Paired axial CT (left) and PSMA PET (right), 18F tracer. PET matrix 200×200, 4.1 mm in-plane voxel size.
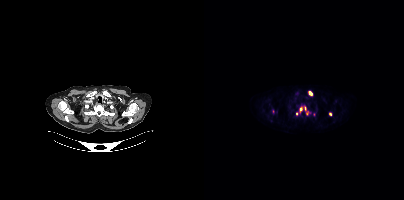
Coordinates are pixels of the whole 404×200 image, on the PET (right) panel. (showing 7 of 8 foci) PSMA-avid tumor lesion bounding boxes (x0,y0,x1,y1): [308,91,312,95]; [299,107,302,112]; [304,106,306,110]. Small PSMA-avid foci (2 to 4 PET voxels across) near (center x, center y): (307, 112); (330, 113); (314, 114); (296, 113).